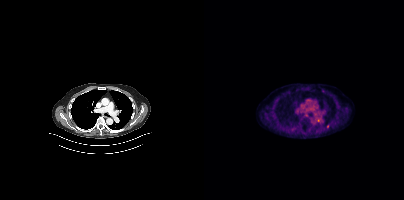
Coordinates are pixels of the whole 404×200 image, on the PET (right) panel. PSMA-avid tumor lesion bounding boxes (x1, y1, x2, y2): x1=316 y1=118 x2=320 y2=121 / x1=326 y1=124 x2=329 y2=128.